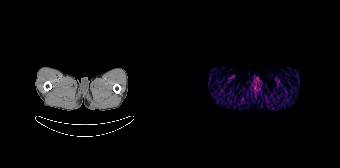
This slice has no annotated PSMA-avid lesion.
modality: PSMA PET/CT | tracer: [68Ga]Ga-PSMA-11 | view: axial